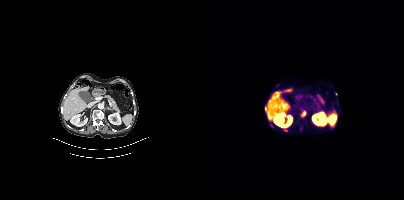
Technique: Paired axial CT (left) and PSMA PET (right), [68Ga]Ga-PSMA-11 tracer.
Findings: Coordinates are pixels of the whole 404×200 image, on the PET (right) panel. (showing 4 of 6 foci) PSMA-avid tumor lesion bounding boxes (x0,y0,x1,y1): [301,110,305,116] [265,106,266,111]. Small PSMA-avid foci (2 to 4 PET voxels across) near (center x, center y): (271, 125) (333, 125).